- Paired axial CT (left) and PSMA PET (right), 68Ga-PSMA tracer
- slice position z = -754 mm
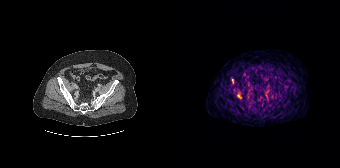
Findings: Coordinates are pixels of the whole 340×168 image, on the PET (right) panel. Small PSMA-avid foci (2 to 4 PET voxels across) near (center x, center y): (239, 95); (232, 80).